Two-panel axial: CT | PSMA PET, 18F tracer. Slice 202 of 419. PET matrix 200×200, 4.1 mm in-plane voxel size.
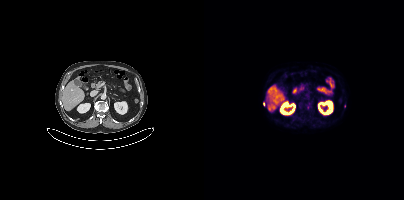
Coordinates are pixels of the whole 404×200 image, on the PET (right) panel. Small PSMA-avid foci (2 to 4 PET voxels across) near (center x, center y): (308, 107), (263, 104).